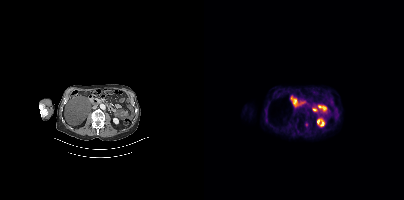
{"modality":"PSMA PET/CT","view":"axial","tracer":"[18F]PSMA-1007","image_size":[404,200],"boxes_on":"pet_panel","coord_format":"x0,y0,x1,y1","partial":true,"lesion_bboxes":[]}